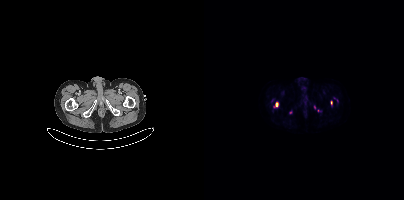
Technique: Paired axial CT (left) and PSMA PET (right), 18F tracer.
Findings: Coordinates are pixels of the whole 404×200 image, on the PET (right) panel. Small PSMA-avid foci (2 to 4 PET voxels across) near (center x, center y): (331, 102) | (276, 104) | (314, 107) | (318, 110) | (290, 112).